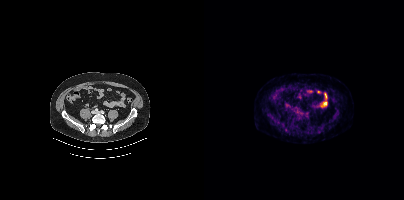
{"modality":"PSMA PET/CT","view":"axial","tracer":"[18F]PSMA-1007","image_size":[404,200],"boxes_on":"pet_panel","coord_format":"x0,y0,x1,y1","partial":true,"lesion_bboxes":[]}